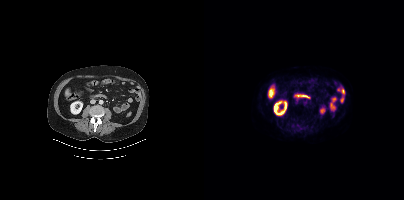
No PSMA-avid tumor lesions on this slice.